modality: PSMA PET/CT | tracer: 68Ga | view: axial
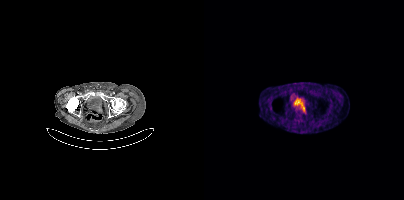
Coordinates are pixels of the whole 404×200 image, on the PET (right) panel. PSMA-avid tumor lesion bounding box (x1, y1, x2, y2): x1=300 y1=105 x2=305 y2=113.